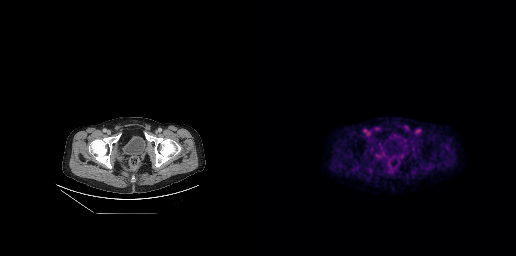
Coordinates are pixels of the whole 516×256 image, on the PET (right) panel. Small PSMA-avid focus (2 to 4 PET voxels across) near (center x, center y): (380, 143).